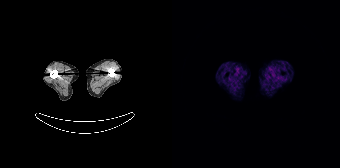
No PSMA-avid tumor lesions on this slice. Paired axial CT (left) and PSMA PET (right), 68Ga-PSMA tracer. Slice position z = -1340 mm.